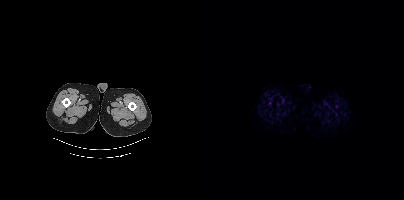
Findings: Negative for PSMA-avid disease on this slice.
Technique: Two-panel axial: CT | PSMA PET, 18F tracer. acquired on Siemens Biograph mCT Flow 20. slice 14 of 464.